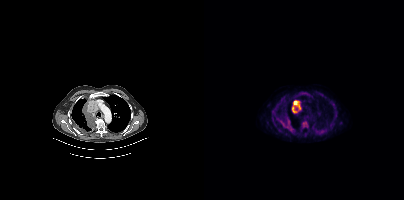
Technique: Paired axial CT (left) and PSMA PET (right), 18F tracer. acquired on Siemens Biograph mCT Flow 20. slice position z = -1070 mm. PET matrix 200×200, 4.1 mm in-plane voxel size.
Findings: Coordinates are pixels of the whole 404×200 image, on the PET (right) panel. PSMA-avid tumor lesion bounding boxes (x0,y0,x1,y1): [281,118,292,130], [292,100,300,112], [297,92,305,96].